Two-panel axial: CT | PSMA PET, 68Ga-PSMA tracer. Slice 217 of 393.
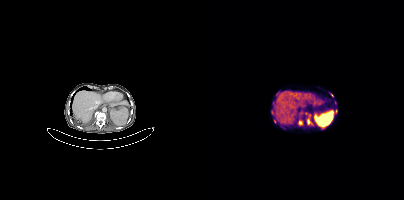
Coordinates are pixels of the whole 404×200 image, on the PET (right) panel. (showing 6 of 9 foci) PSMA-avid tumor lesion bounding boxes (x0, y0)-(x1, y1): (307, 114)-(311, 124) | (298, 121)-(302, 124). Small PSMA-avid foci (2 to 4 PET voxels across) near (center x, center y): (332, 95) | (271, 111) | (336, 111) | (274, 121).